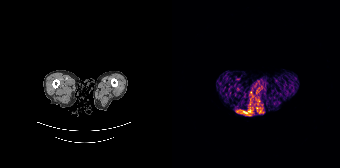
Paired axial CT (left) and PSMA PET (right), [68Ga]Ga-PSMA-11 tracer. Acquired on Siemens Biograph 64-4R TruePoint. Slice position z = -824 mm. PET matrix 168×168, 4.1 mm in-plane voxel size. This slice has no annotated PSMA-avid lesion.